Left: CT. Right: PSMA PET, same axial level, 18F tracer. Acquired on GE Discovery 690. Slice 93 of 263.
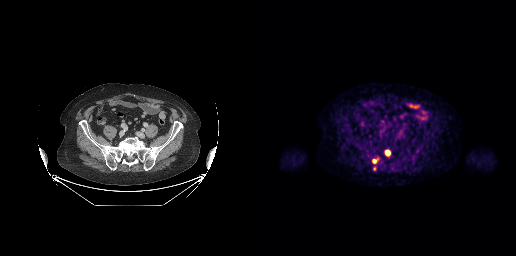
Coordinates are pixels of the whole 516×256 image, on the PET (right) panel. PSMA-avid tumor lesion bounding boxes (x0, y0)-(x1, y1): (385, 149)-(391, 156); (372, 159)-(378, 163). Small PSMA-avid focus (2 to 4 PET voxels across) near (center x, center y): (374, 168).